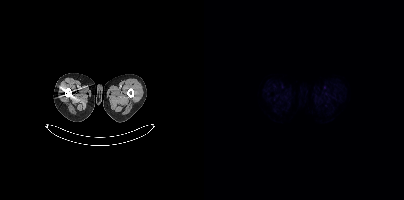
No PSMA-avid tumor lesions on this slice. Paired axial CT (left) and PSMA PET (right), 18F tracer. PET matrix 200×200, 4.1 mm in-plane voxel size.